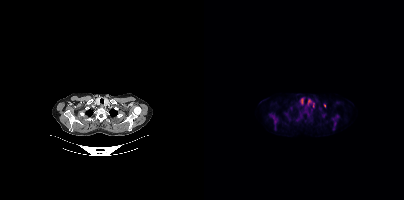
{"image_size":[404,200],"boxes_on":"pet_panel","coord_format":"x0,y0,x1,y1","partial":true,"lesion_bboxes":[[333,115,339,129],[270,114,277,129]],"small_foci_centers":[[324,105]],"modality":"PSMA PET/CT","view":"axial","tracer":"18F"}